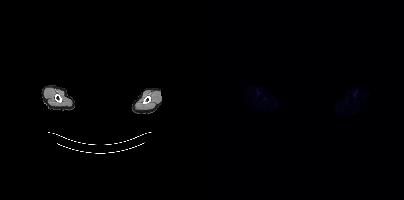
Negative for PSMA-avid disease on this slice.
redaction: head region blacked out before release | modality: PSMA PET/CT | tracer: [18F]PSMA-1007 | view: axial